modality: PSMA PET/CT | tracer: 18F-PSMA | view: axial | PET matrix: 200×200
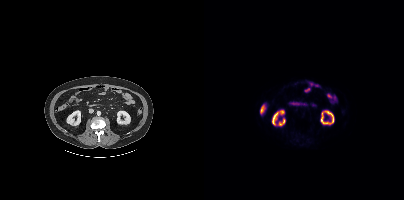
Negative for PSMA-avid disease on this slice.